Two-panel axial: CT | PSMA PET, [68Ga]Ga-PSMA-11 tracer. Slice 90 of 263. PET matrix 256×256, 2.7 mm in-plane voxel size.
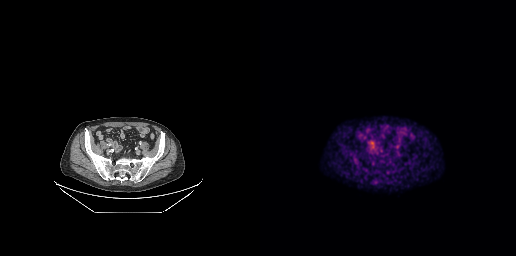
Coordinates are pixels of the whole 516×256 image, on the PET (right) panel. (showing 1 of 2 foci) Small PSMA-avid focus (2 to 4 PET voxels across) near (center x, center y): (372, 143).